Two-panel axial: CT | PSMA PET, [68Ga]Ga-PSMA-11 tracer.
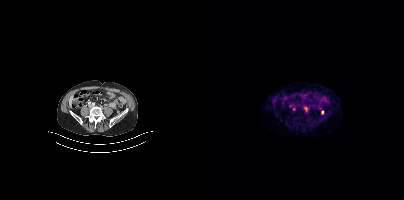
Coordinates are pixels of the whole 404×200 image, on the PET (right) panel. (showing 2 of 3 foci) Small PSMA-avid foci (2 to 4 PET voxels across) near (center x, center y): (322, 112) | (305, 109).